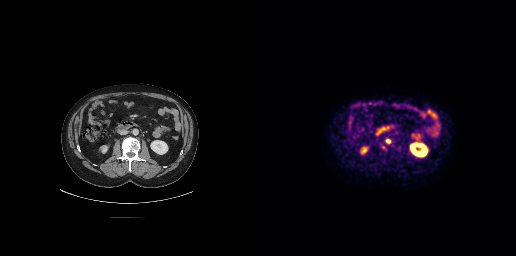
- Paired axial CT (left) and PSMA PET (right), 18F tracer
- slice 111 of 263
Findings: Coordinates are pixels of the whole 516×256 image, on the PET (right) panel. PSMA-avid tumor lesion bounding box (x0,y0,x1,y1): [385,138,391,143]. Small PSMA-avid focus (2 to 4 PET voxels across) near (center x, center y): (383, 147).